modality: PSMA PET/CT | tracer: [18F]PSMA-1007 | view: axial
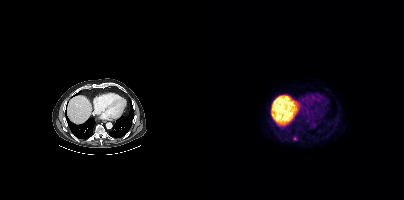
Coordinates are pixels of the whole 404×200 image, on the PET (right) panel. PSMA-avid tumor lesion bounding box (x1, y1, x2, y2): x1=293 y1=136 x2=297 y2=140.